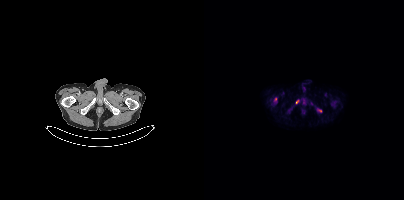
Coordinates are pixels of the whole 404×200 image, on the PET (right) panel. Small PSMA-avid foci (2 to 4 PET voxels across) near (center x, center y): (297, 101), (275, 99), (320, 110).